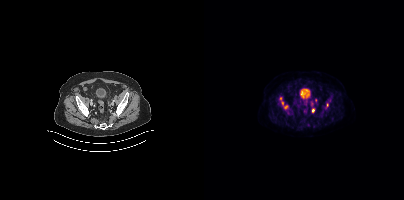
- Two-panel axial: CT | PSMA PET, [18F]PSMA-1007 tracer
- slice position z = -1394 mm
- PET matrix 200×200, 4.1 mm in-plane voxel size
Findings: Coordinates are pixels of the whole 404×200 image, on the PET (right) panel. PSMA-avid tumor lesion bounding boxes (x0, y0)-(x1, y1): (280, 97)-(287, 108); (311, 102)-(313, 106); (326, 104)-(328, 108). Small PSMA-avid foci (2 to 4 PET voxels across) near (center x, center y): (313, 110); (315, 100).